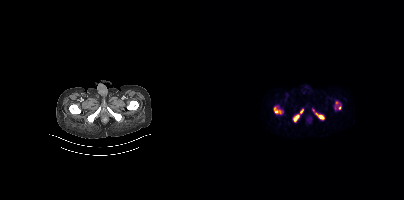
No tumor lesions annotated on this slice.